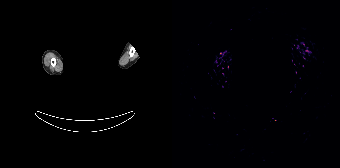
Head region blanked for anonymization (face removed). Two-panel axial: CT | PSMA PET, 68Ga tracer. Acquired on Siemens Biograph 64-4R TruePoint. Negative for PSMA-avid disease on this slice.